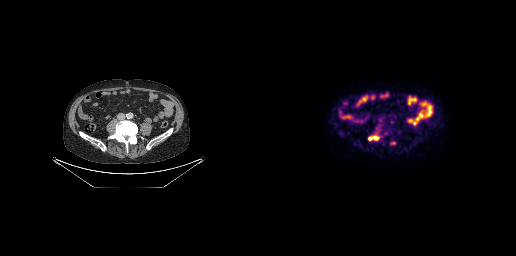
Coordinates are pixels of the whole 516×256 image, on the PET (right) panel. PSMA-avid tumor lesion bounding box (x0,y0,x1,y1): [368,135,379,140]. Small PSMA-avid focus (2 to 4 PET voxels across) near (center x, center y): (393, 143).